- Two-panel axial: CT | PSMA PET, 68Ga-PSMA tracer
- PET matrix 256×256, 2.7 mm in-plane voxel size
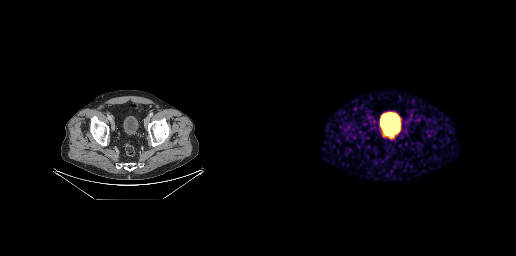
Findings: No tumor lesions annotated on this slice.